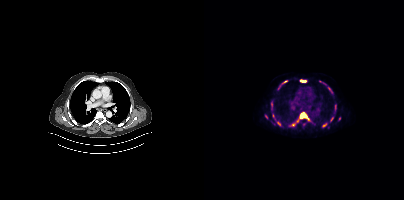
Coordinates are pixels of the whole 404×200 image, on the PET (right) panel. (showing 9 of 16 foci) PSMA-avid tumor lesion bounding boxes (x1, y1, x2, y2): x1=300 y1=112 x2=306 y2=118 | x1=300 y1=80 x2=306 y2=82 | x1=271 y1=102 x2=272 y2=106 | x1=335 y1=105 x2=336 y2=110. Small PSMA-avid foci (2 to 4 PET voxels across) near (center x, center y): (278, 122) | (266, 116) | (329, 88) | (285, 81) | (324, 125).
modality: PSMA PET/CT | tracer: [18F]PSMA-1007 | view: axial | PET matrix: 200×200